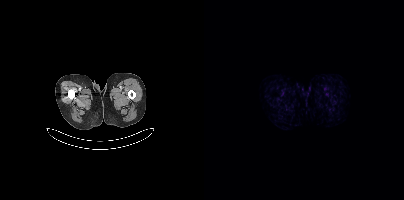
{"modality":"PSMA PET/CT","view":"axial","tracer":"[18F]PSMA-1007","image_size":[404,200],"boxes_on":"pet_panel","coord_format":"x0,y0,x1,y1","psma_avid_lesions":false}